Paired axial CT (left) and PSMA PET (right), 18F-PSMA tracer. Acquired on Siemens Biograph mCT Flow 20. Slice 107 of 435. PET matrix 200×200, 4.1 mm in-plane voxel size.
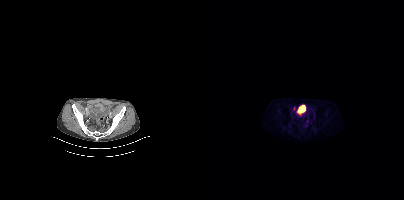
Coordinates are pixels of the whole 404×200 image, on the PET (right) panel. PSMA-avid tumor lesion bounding box (x0,y0,x1,y1): [297,105,305,115]. Small PSMA-avid focus (2 to 4 PET voxels across) near (center x, center y): (294, 108).